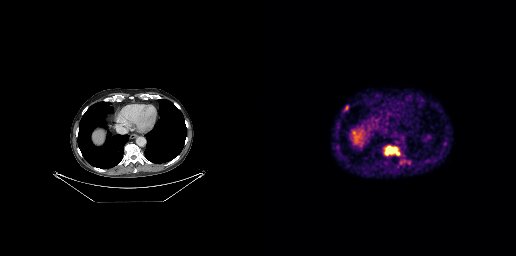
Coordinates are pixels of the whole 516×256 image, on the PET (right) panel. PSMA-avid tumor lesion bounding boxes:
| # | x0 | y0 | x1 | y1 |
|---|---|---|---|---|
| 1 | 387 | 147 | 399 | 154 |
| 2 | 344 | 105 | 348 | 111 |
Left: CT. Right: PSMA PET, same axial level, 68Ga-PSMA tracer. Acquired on GE Discovery 690. Slice position z = -553 mm.